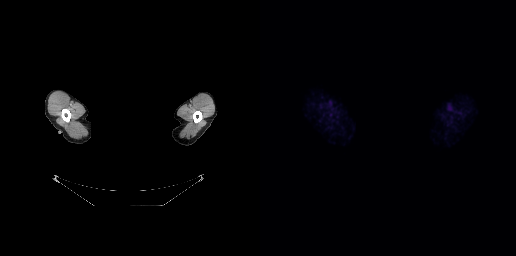
A rectangular block over the head has been blanked out for de-identification.
This slice has no annotated PSMA-avid lesion.